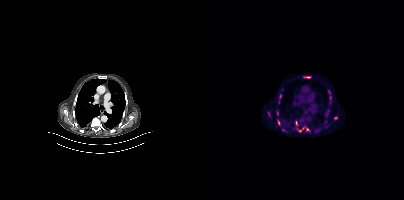
Coordinates are pixels of the whole 404×200 image, on the PET (right) panel. (showing 6 of 9 foci) PSMA-avid tumor lesion bounding boxes (x1, y1, x2, y2): x1=295 y1=120 x2=309 y2=132 / x1=277 y1=120 x2=280 y2=125 / x1=304 y1=76 x2=310 y2=78 / x1=268 y1=112 x2=270 y2=117. Small PSMA-avid foci (2 to 4 PET voxels across) near (center x, center y): (335, 118) / (300, 120).